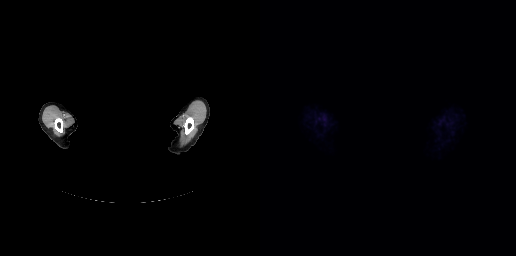
No PSMA-avid tumor lesions on this slice.
modality: PSMA PET/CT | tracer: [18F]PSMA-1007 | view: axial | redaction: face masked with black rectangle